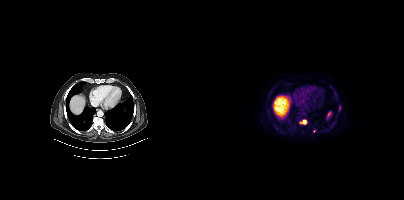
{"image_size":[404,200],"boxes_on":"pet_panel","coord_format":"x0,y0,x1,y1","partial":true,"lesion_bboxes":[[300,120,306,124]],"small_foci_centers":[[314,131]],"modality":"PSMA PET/CT","view":"axial","tracer":"18F"}